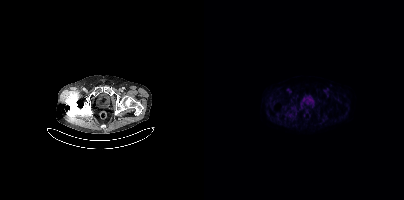
No PSMA-avid tumor lesions on this slice. Left: CT. Right: PSMA PET, same axial level, 18F-PSMA tracer. Acquired on Siemens Biograph mCT Flow 20. PET matrix 200×200, 4.1 mm in-plane voxel size.